modality: PSMA PET/CT | tracer: 18F | view: axial
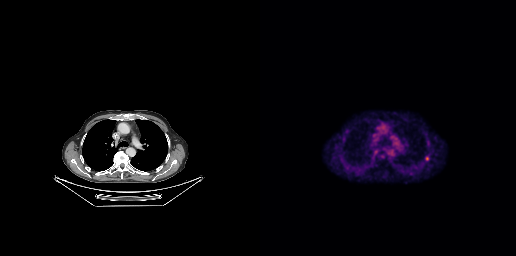
Coordinates are pixels of the whole 516×256 image, on the PET (right) panel. PSMA-avid tumor lesion bounding box (x1, y1, x2, y2): x1=425 y1=155 x2=429 y2=161.